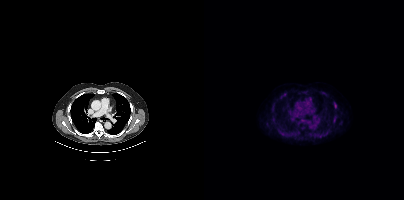
No tumor lesions annotated on this slice.